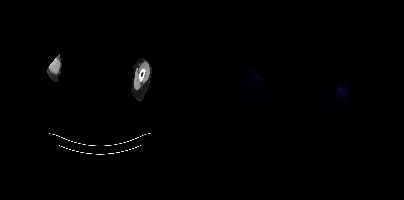
modality: PSMA PET/CT | tracer: 18F-PSMA | view: axial | redaction: facial region redacted
This slice has no annotated PSMA-avid lesion.